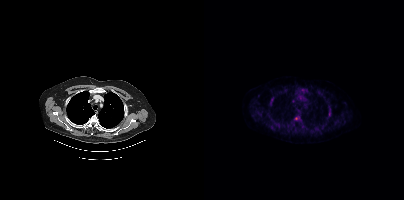
- Two-panel axial: CT | PSMA PET, [18F]PSMA-1007 tracer
- PET matrix 200×200, 4.1 mm in-plane voxel size
Findings: Only PSMA-avid lesion pieces thinner than 2 PET voxels on this slice (not listed).